Two-panel axial: CT | PSMA PET, 18F-PSMA tracer. Slice position z = -548 mm. PET matrix 200×200, 4.1 mm in-plane voxel size.
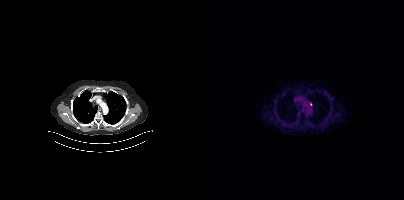
Only PSMA-avid lesion pieces thinner than 2 PET voxels on this slice (not listed).